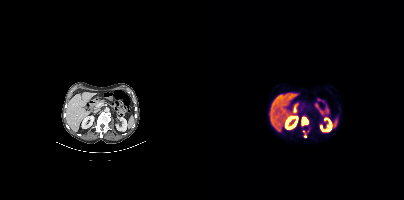
Findings: Coordinates are pixels of the whole 404×200 image, on the PET (right) panel. (showing 1 of 3 foci) PSMA-avid tumor lesion bounding box (x0, y0)-(x1, y1): (302, 117)-(308, 124).
Technique: Two-panel axial: CT | PSMA PET, [18F]PSMA-1007 tracer. slice 199 of 435.